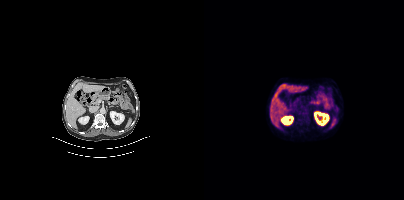
No PSMA-avid tumor lesions on this slice. Two-panel axial: CT | PSMA PET, 18F-PSMA tracer. Acquired on Siemens Biograph mCT Flow 20.